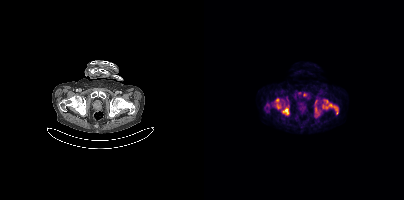
Coordinates are pixels of the whole 404×200 image, on the PET (right) panel. PSMA-avid tumor lesion bounding boxes (x0,y0,x1,y1): [323,100,338,114], [282,108,288,114], [276,105,281,108]. Small PSMA-avid foci (2 to 4 PET voxels across) near (center x, center y): (267, 105), (277, 100), (315, 109), (287, 100), (299, 92), (315, 101).